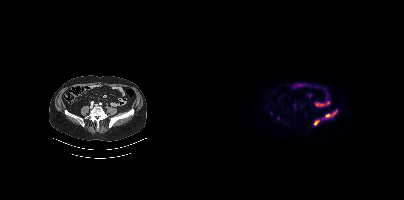
Coordinates are pixels of the whole 404×200 image, on the PET (right) panel. PSMA-avid tumor lesion bounding boxes:
| # | x0 | y0 | x1 | y1 |
|---|---|---|---|---|
| 1 | 322 | 114 | 330 | 119 |
| 2 | 314 | 119 | 319 | 125 |
| 3 | 332 | 110 | 337 | 116 |
Left: CT. Right: PSMA PET, same axial level, 18F-PSMA tracer. Slice position z = -1286 mm. PET matrix 200×200, 4.1 mm in-plane voxel size.